- Paired axial CT (left) and PSMA PET (right), [18F]PSMA-1007 tracer
- acquired on Siemens Biograph mCT Flow 20
- slice 197 of 397
- PET matrix 200×200, 4.1 mm in-plane voxel size
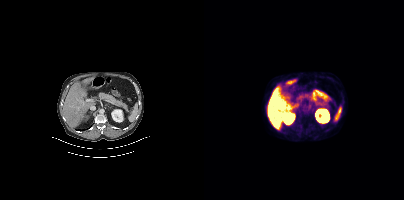
Findings: No tumor lesions annotated on this slice.